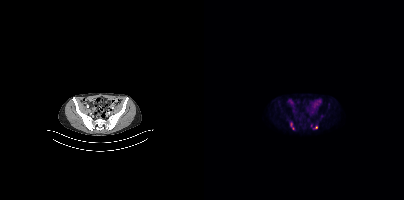
Coordinates are pixels of the whole 404×200 image, on the PET (right) panel. (showing 1 of 2 foci) Small PSMA-avid focus (2 to 4 PET voxels across) near (center x, center y): (316, 127).